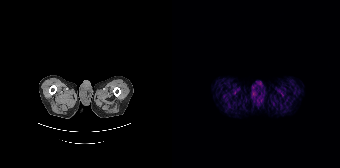
No PSMA-avid tumor lesions on this slice.